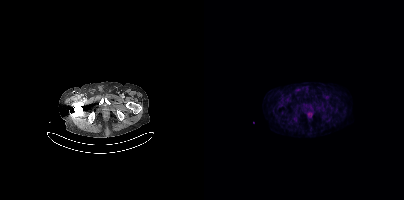
modality: PSMA PET/CT | tracer: 18F | view: axial | PET matrix: 200×200
No PSMA-avid tumor lesions on this slice.